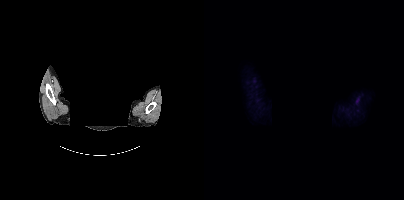
modality: PSMA PET/CT | tracer: 18F | view: axial | de-identification: head region blanked (face removed)
This slice has no annotated PSMA-avid lesion.